- Paired axial CT (left) and PSMA PET (right), [18F]PSMA-1007 tracer
- acquired on Siemens Biograph mCT Flow 20
- PET matrix 200×200, 4.1 mm in-plane voxel size
- the face region was removed for patient privacy by blanking a rectangle over the head
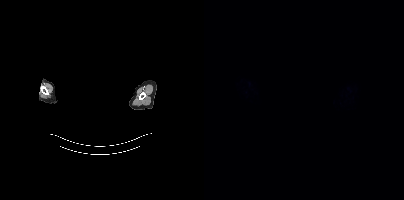
Findings: This slice has no annotated PSMA-avid lesion.